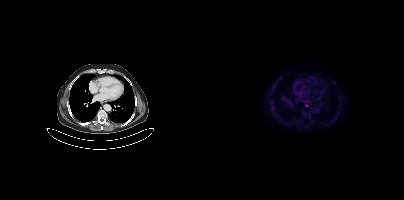
Coordinates are pixels of the whole 404×200 image, on the PET (right) panel. Small PSMA-avid focus (2 to 4 PET voxels across) near (center x, center y): (306, 105).
modality: PSMA PET/CT | tracer: 18F-PSMA | view: axial | PET matrix: 200×200